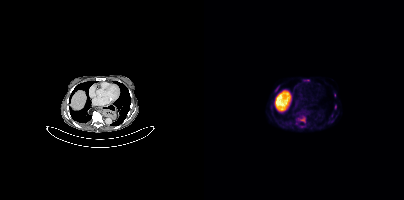
Findings: Coordinates are pixels of the whole 404×200 image, on the PET (right) panel. (showing 2 of 5 foci) PSMA-avid tumor lesion bounding box (x0, y0)-(x1, y1): (298, 116)-(305, 122). Small PSMA-avid focus (2 to 4 PET voxels across) near (center x, center y): (301, 126).
Technique: Two-panel axial: CT | PSMA PET, 18F-PSMA tracer. acquired on Siemens Biograph mCT Flow 20. slice 218 of 354. PET matrix 200×200, 4.1 mm in-plane voxel size.